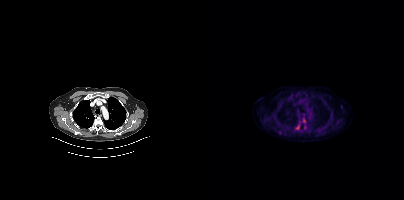
modality: PSMA PET/CT | tracer: [18F]PSMA-1007 | view: axial | PET matrix: 200×200
Coordinates are pixels of the whole 404×200 image, on the PET (right) panel. (showing 3 of 4 foci) PSMA-avid tumor lesion bounding box (x0, y0)-(x1, y1): (296, 125)-(299, 129). Small PSMA-avid foci (2 to 4 PET voxels across) near (center x, center y): (304, 120) / (280, 132).